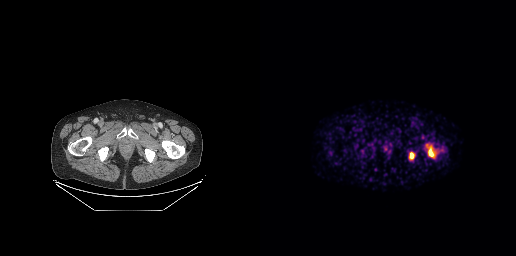
Coordinates are pixels of the whole 516×256 image, on the PET (right) panel. PSMA-avid tumor lesion bounding boxes (x0,y0,x1,y1): [428,147,434,157]; [410,152,413,156].
modality: PSMA PET/CT | tracer: [68Ga]Ga-PSMA-11 | view: axial | PET matrix: 256×256